redaction: facial region redacted | modality: PSMA PET/CT | tracer: 68Ga-PSMA | view: axial | PET matrix: 256×256
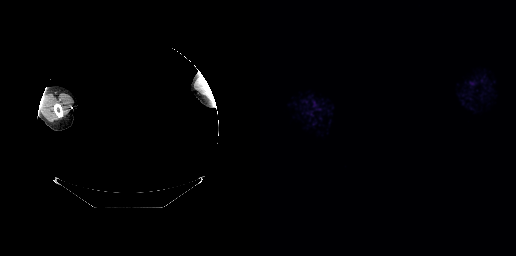
No PSMA-avid tumor lesions on this slice.